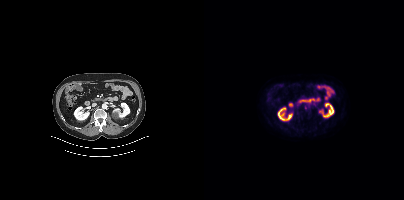
Only PSMA-avid lesion pieces thinner than 2 PET voxels on this slice (not listed).